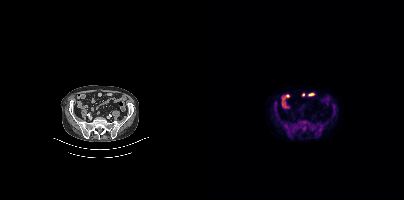
Coordinates are pixels of the whole 404×200 image, on the PET (right) panel. PSMA-avid tumor lesion bounding boxes (x0, y0)-(x1, y1): (332, 104)-(336, 113); (274, 105)-(276, 112). Small PSMA-avid focus (2 to 4 PET voxels across) near (center x, center y): (276, 114).